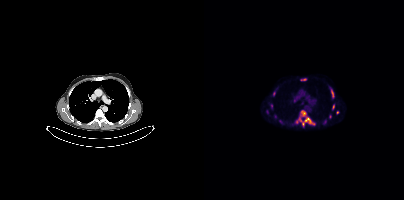
{"modality":"PSMA PET/CT","view":"axial","tracer":"18F","image_size":[404,200],"boxes_on":"pet_panel","coord_format":"x0,y0,x1,y1","partial":true,"lesion_bboxes":[[296,110,315,126],[331,89,334,98],[332,104,334,109],[301,78,306,80]],"small_foci_centers":[[337,112],[274,93],[330,116],[271,106]]}